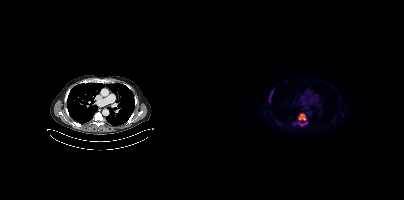
modality: PSMA PET/CT | tracer: 18F | view: axial | PET matrix: 200×200
Coordinates are pixels of the whole 404×200 image, on the PET (right) panel. (showing 2 of 3 foci) PSMA-avid tumor lesion bounding boxes (x1, y1, x2, y2): x1=297 y1=113 x2=307 y2=126 / x1=269 y1=90 x2=272 y2=102.